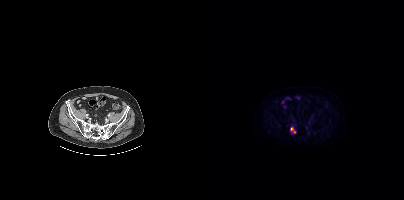
Findings: Coordinates are pixels of the whole 404×200 image, on the PET (right) panel. Small PSMA-avid foci (2 to 4 PET voxels across) near (center x, center y): (291, 129), (294, 131).
Technique: Paired axial CT (left) and PSMA PET (right), 18F tracer. acquired on Siemens Biograph mCT Flow 20. slice position z = -1481 mm.